Technique: Paired axial CT (left) and PSMA PET (right), 18F-PSMA tracer. acquired on Siemens Biograph mCT Flow 20.
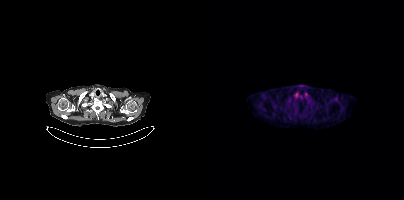
Findings: No PSMA-avid tumor lesions on this slice.